modality: PSMA PET/CT | tracer: [18F]PSMA-1007 | view: axial | PET matrix: 200×200
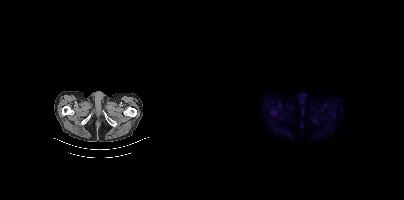
This slice has no annotated PSMA-avid lesion.